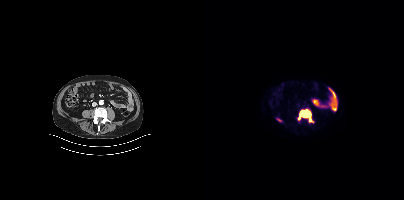
Coordinates are pixels of the whole 404×200 image, on the PET (right) panel. (showing 1 of 2 foci) PSMA-avid tumor lesion bounding box (x0,y0,x1,y1): [298,109,313,122].